- Two-panel axial: CT | PSMA PET, [18F]PSMA-1007 tracer
- acquired on GE Discovery 690
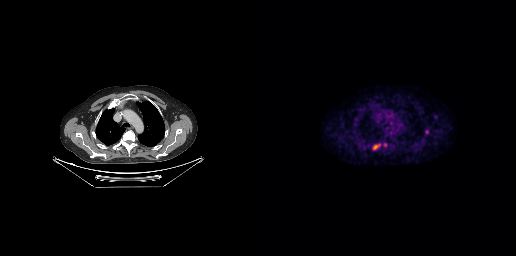
Findings: Coordinates are pixels of the whole 516×256 image, on the PET (right) panel. (showing 2 of 3 foci) PSMA-avid tumor lesion bounding box (x0,y0,x1,y1): [373,144,379,149]. Small PSMA-avid focus (2 to 4 PET voxels across) near (center x, center y): (426, 131).